modality: PSMA PET/CT | tracer: 68Ga | view: axial
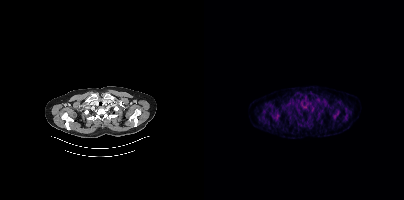
Negative for PSMA-avid disease on this slice.